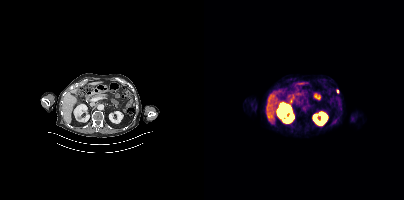
Findings: Coordinates are pixels of the whole 404×200 image, on the PET (right) panel. Small PSMA-avid focus (2 to 4 PET voxels across) near (center x, center y): (337, 91).
- Paired axial CT (left) and PSMA PET (right), 18F-PSMA tracer